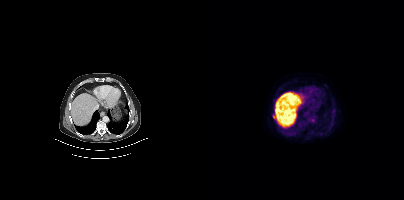
Two-panel axial: CT | PSMA PET, 18F tracer. Slice position z = -1140 mm. Coordinates are pixels of the whole 404×200 image, on the PET (right) panel. Small PSMA-avid focus (2 to 4 PET voxels across) near (center x, center y): (274, 116).